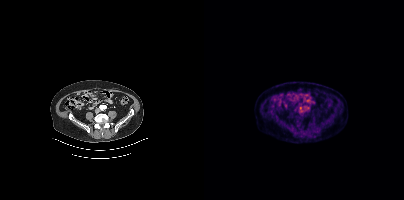
{"modality":"PSMA PET/CT","view":"axial","tracer":"[18F]PSMA-1007","image_size":[404,200],"boxes_on":"pet_panel","coord_format":"x0,y0,x1,y1","lesion_bboxes":[],"small_foci_centers":[[300,107]]}